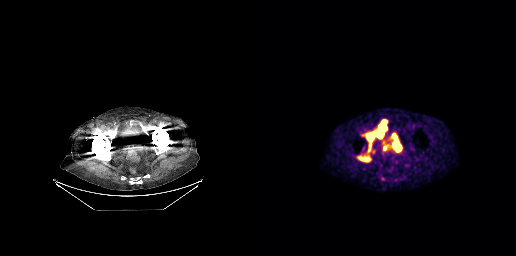
Coordinates are pixels of the whole 516×256 image, on the PET (right) panel. PSMA-avid tumor lesion bounding boxes:
| # | x0 | y0 | x1 | y1 |
|---|---|---|---|---|
| 1 | 365 | 119 | 387 | 151 |
| 2 | 358 | 156 | 370 | 161 |
Left: CT. Right: PSMA PET, same axial level, 18F-PSMA tracer. Acquired on GE Discovery 690.